Paired axial CT (left) and PSMA PET (right), 18F tracer. Acquired on GE Discovery 690. Slice 134 of 263. PET matrix 256×256, 2.7 mm in-plane voxel size.
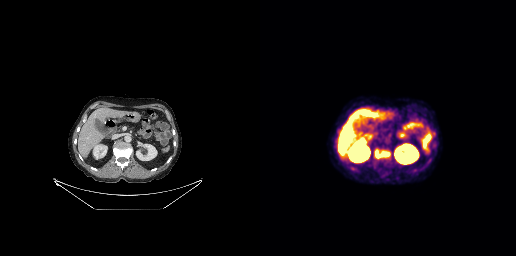
Coordinates are pixels of the whole 516×256 image, on the PET (right) panel. PSMA-avid tumor lesion bounding box (x0, y0)-(x1, y1): (375, 150)-(390, 158).